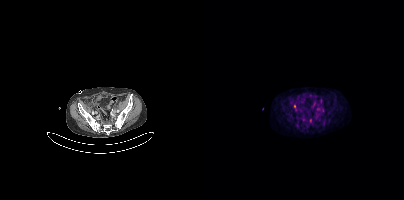
{"image_size":[404,200],"boxes_on":"pet_panel","coord_format":"x0,y0,x1,y1","lesion_bboxes":[[294,105,297,111]],"small_foci_centers":[[310,120]],"modality":"PSMA PET/CT","view":"axial","tracer":"[18F]PSMA-1007"}